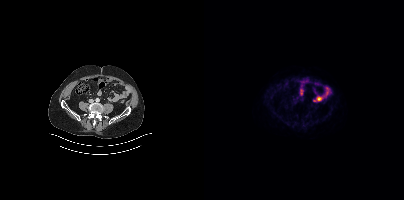
- Two-panel axial: CT | PSMA PET, [18F]PSMA-1007 tracer
Findings: No PSMA-avid tumor lesions on this slice.